Technique: Left: CT. Right: PSMA PET, same axial level, [18F]PSMA-1007 tracer.
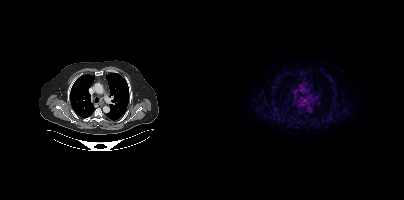
Findings: Coordinates are pixels of the whole 404×200 image, on the PET (right) panel. Small PSMA-avid focus (2 to 4 PET voxels across) near (center x, center y): (274, 107).